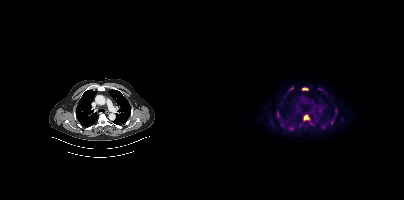
- Two-panel axial: CT | PSMA PET, 18F-PSMA tracer
- slice 278 of 395
Findings: Coordinates are pixels of the whole 404×200 image, on the PET (right) panel. (showing 12 of 14 foci) PSMA-avid tumor lesion bounding boxes (x0, y0)-(x1, y1): (303, 115)-(309, 121) | (302, 87)-(308, 90) | (288, 127)-(293, 130) | (335, 108)-(337, 115) | (321, 125)-(325, 128) | (277, 111)-(279, 117) | (305, 124)-(309, 127) | (289, 87)-(293, 90). Small PSMA-avid foci (2 to 4 PET voxels across) near (center x, center y): (331, 122) | (341, 120) | (283, 126) | (312, 123).